modality: PSMA PET/CT | tracer: 18F-PSMA | view: axial | PET matrix: 200×200
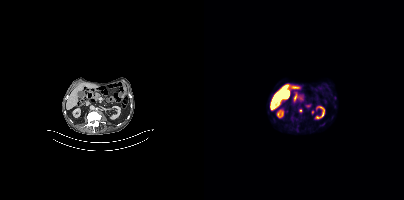
Coordinates are pixels of the whole 404×200 image, on the PET (right) panel. (showing 1 of 2 foci) Small PSMA-avid focus (2 to 4 PET voxels across) near (center x, center y): (300, 110).